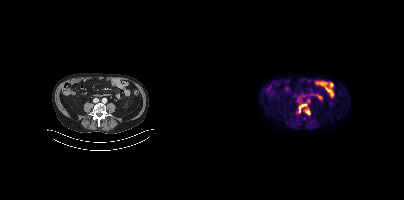
Left: CT. Right: PSMA PET, same axial level, 18F-PSMA tracer. PET matrix 200×200, 4.1 mm in-plane voxel size. Coordinates are pixels of the whole 404×200 image, on the PET (right) panel. PSMA-avid tumor lesion bounding boxes (x0,y0,x1,y1): [298,103,307,113] [305,108,310,114].